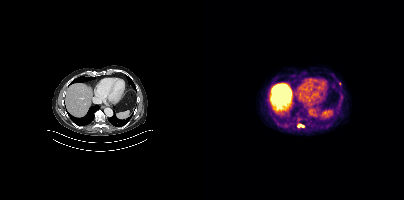
- Paired axial CT (left) and PSMA PET (right), 18F tracer
- PET matrix 200×200, 4.1 mm in-plane voxel size
Findings: Coordinates are pixels of the whole 404×200 image, on the PET (right) panel. PSMA-avid tumor lesion bounding box (x0, y0)-(x1, y1): (297, 124)-(304, 127). Small PSMA-avid focus (2 to 4 PET voxels across) near (center x, center y): (339, 83).